Paired axial CT (left) and PSMA PET (right), 18F tracer. Slice 263 of 454.
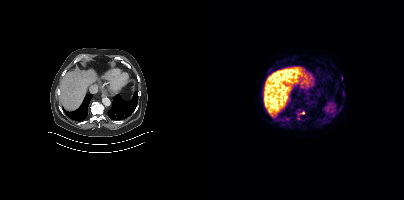
Coordinates are pixels of the whole 404×200 image, on the PET (right) panel. (showing 1 of 4 foci) Small PSMA-avid focus (2 to 4 PET voxels across) near (center x, center y): (298, 115).